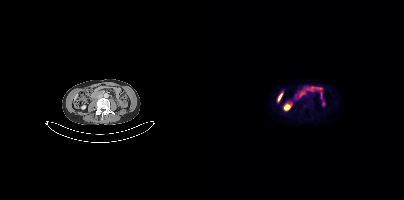
Technique: Two-panel axial: CT | PSMA PET, 18F tracer. slice 157 of 448. PET matrix 200×200, 4.1 mm in-plane voxel size.
Findings: Negative for PSMA-avid disease on this slice.